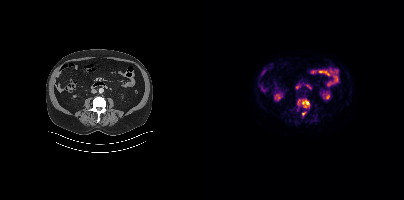
Findings: Coordinates are pixels of the whole 404×200 image, on the PET (right) panel. PSMA-avid tumor lesion bounding box (x1, y1, x2, y2): x1=297 y1=99 x2=309 y2=111. Small PSMA-avid focus (2 to 4 PET voxels across) near (center x, center y): (303, 113).
Technique: Two-panel axial: CT | PSMA PET, 18F tracer. acquired on Siemens Biograph mCT Flow 20. slice position z = -632 mm.